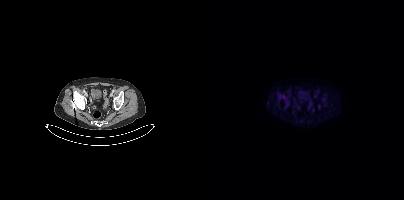
Coordinates are pixels of the whole 404×200 image, on the PET (right) panel. (showing 2 of 3 foci) Small PSMA-avid foci (2 to 4 PET voxels across) near (center x, center y): (323, 99); (319, 106).
modality: PSMA PET/CT | tracer: 18F | view: axial